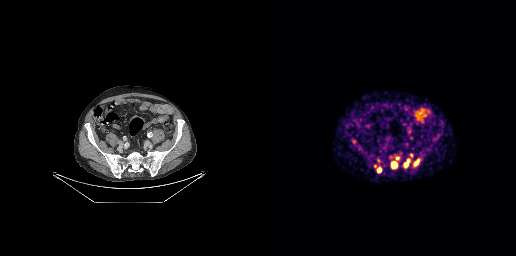
{"modality":"PSMA PET/CT","view":"axial","tracer":"68Ga-PSMA","image_size":[516,256],"boxes_on":"pet_panel","coord_format":"x0,y0,x1,y1","partial":true,"lesion_bboxes":[[391,162,397,167],[414,158,420,165],[404,159,409,167],[377,167,381,172]],"small_foci_centers":[[353,141],[397,158]]}